- Left: CT. Right: PSMA PET, same axial level, 68Ga tracer
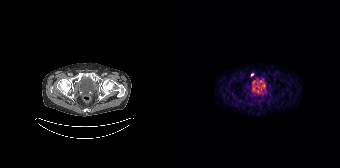
Findings: Coordinates are pixels of the whole 340×168 image, on the PET (right) panel. Small PSMA-avid focus (2 to 4 PET voxels across) near (center x, center y): (252, 74).